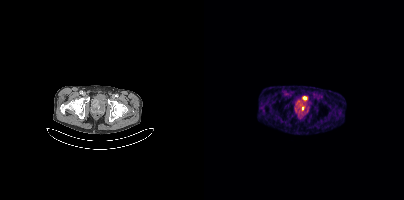
This slice has no annotated PSMA-avid lesion.